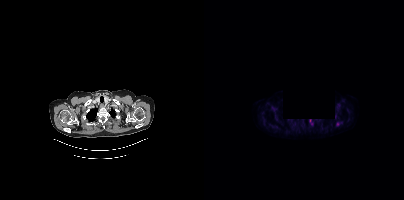
Only PSMA-avid lesion pieces thinner than 2 PET voxels on this slice (not listed). An anonymization step blacked out a rectangle in this scan. Two-panel axial: CT | PSMA PET, 18F-PSMA tracer. Acquired on Siemens Biograph mCT Flow 20.